Two-panel axial: CT | PSMA PET, [18F]PSMA-1007 tracer.
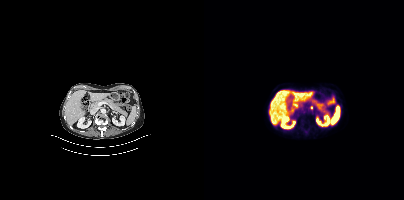
Coordinates are pixels of the whole 404×200 image, on the PET (right) panel. Small PSMA-avid focus (2 to 4 PET voxels across) near (center x, center y): (311, 107).